Technique: Two-panel axial: CT | PSMA PET, 68Ga-PSMA tracer. acquired on Siemens Biograph mCT Flow 20. slice 95 of 409.
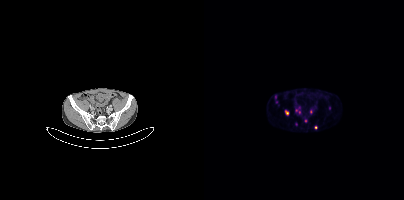
Findings: Coordinates are pixels of the whole 404×200 image, on the PET (right) panel. PSMA-avid tumor lesion bounding box (x0,y0,x1,y1): [296,110,300,113]. Small PSMA-avid foci (2 to 4 PET voxels across) near (center x, center y): (286, 112) (305, 120) (329, 108) (315, 127) (299, 107) (275, 96).